modality: PSMA PET/CT | tracer: 18F | view: axial | PET matrix: 200×200
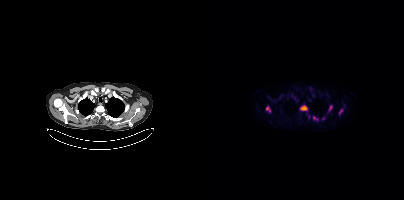
Coordinates are pixels of the whole 404×200 image, on the PET (right) panel. PSMA-avid tumor lesion bounding boxes (x0, y0)-(x1, y1): (300, 105)-(307, 110) / (329, 105)-(332, 111) / (313, 116)-(318, 120) / (266, 107)-(270, 111) / (339, 109)-(342, 114). Small PSMA-avid focus (2 to 4 PET voxels across) near (center x, center y): (323, 118).